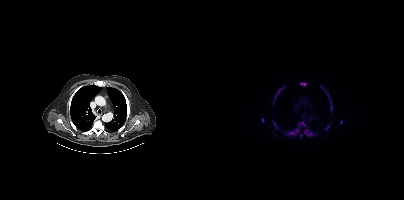
{"modality":"PSMA PET/CT","view":"axial","tracer":"[18F]PSMA-1007","image_size":[404,200],"boxes_on":"pet_panel","coord_format":"x0,y0,x1,y1","partial":true,"lesion_bboxes":[[285,128,299,136],[325,90,332,110],[274,87,283,99],[298,122,305,126],[300,82,306,85],[273,121,277,128],[303,129,307,134],[326,124,330,129],[261,118,263,122]],"small_foci_centers":[[301,135],[341,122],[322,87],[273,102]]}